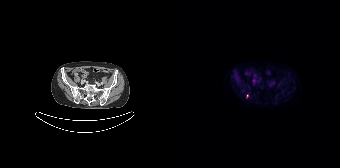
{"modality":"PSMA PET/CT","view":"axial","tracer":"18F-PSMA","image_size":[340,168],"boxes_on":"pet_panel","coord_format":"x0,y0,x1,y1","lesion_bboxes":[],"small_foci_centers":[[246,96]]}